modality: PSMA PET/CT | tracer: 18F-PSMA | view: axial | PET matrix: 200×200
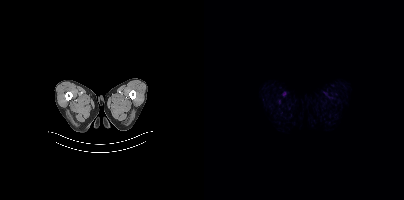
This slice has no annotated PSMA-avid lesion.